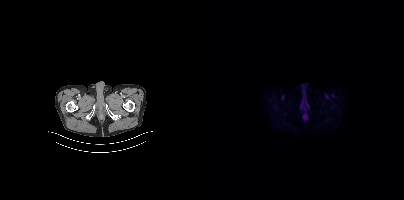
modality: PSMA PET/CT | tracer: 18F-PSMA | view: axial | PET matrix: 200×200
No PSMA-avid tumor lesions on this slice.